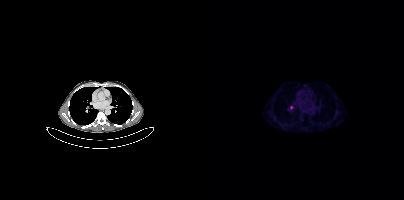
Findings: Coordinates are pixels of the whole 404×200 image, on the PET (right) panel. Small PSMA-avid focus (2 to 4 PET voxels across) near (center x, center y): (291, 107).
Technique: Two-panel axial: CT | PSMA PET, 68Ga tracer. slice 264 of 409. PET matrix 200×200, 4.1 mm in-plane voxel size.